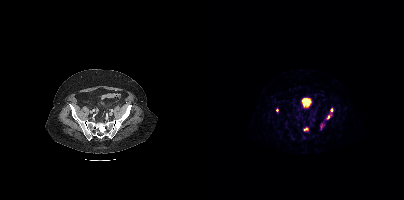
Left: CT. Right: PSMA PET, same axial level, 68Ga tracer. Acquired on Siemens Biograph mCT Flow 20. Slice 115 of 444. PET matrix 200×200, 4.1 mm in-plane voxel size.
Coordinates are pixels of the whole 404×200 image, on the PET (right) panel. PSMA-avid tumor lesion bounding boxes (partial; 1 more focus not listed):
| # | x0 | y0 | x1 | y1 |
|---|---|---|---|---|
| 1 | 325 | 108 | 333 | 120 |
| 2 | 303 | 127 | 308 | 130 |
Small PSMA-avid foci (2 to 4 PET voxels across) near (center x, center y): (277, 110); (323, 122).